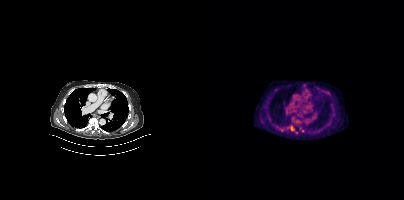
Findings: Coordinates are pixels of the whole 404×200 image, on the PET (right) panel. Small PSMA-avid foci (2 to 4 PET voxels across) near (center x, center y): (291, 128) / (302, 130).
- Left: CT. Right: PSMA PET, same axial level, 18F tracer
- acquired on Siemens Biograph mCT Flow 20
- PET matrix 200×200, 4.1 mm in-plane voxel size